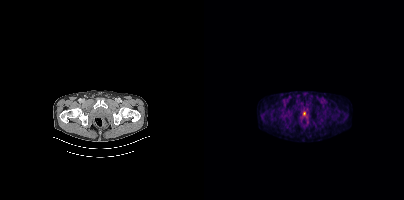
Technique: Paired axial CT (left) and PSMA PET (right), [18F]PSMA-1007 tracer. slice position z = -560 mm. PET matrix 200×200, 4.1 mm in-plane voxel size.
Findings: No tumor lesions annotated on this slice.